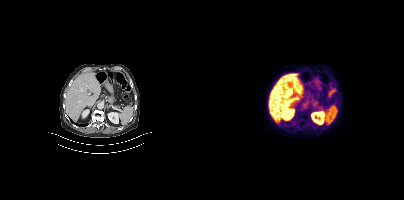
{"modality":"PSMA PET/CT","view":"axial","tracer":"18F","image_size":[404,200],"boxes_on":"pet_panel","coord_format":"x0,y0,x1,y1","psma_avid_lesions":false}